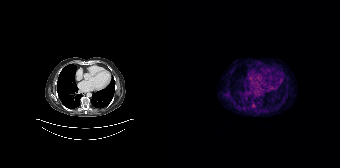
Coordinates are pixels of the whole 340×168 image, on the PET (right) panel. Small PSMA-avid focus (2 to 4 PET voxels across) near (center x, center y): (252, 105).
modality: PSMA PET/CT | tracer: [68Ga]Ga-PSMA-11 | view: axial